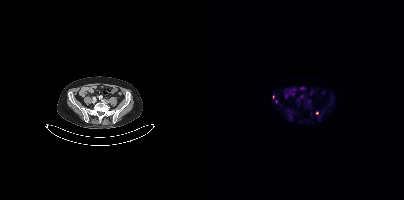
Coordinates are pixels of the whole 404×200 image, on the PET (right) panel. Small PSMA-avid foci (2 to 4 PET voxels across) near (center x, center y): (317, 113); (273, 96).